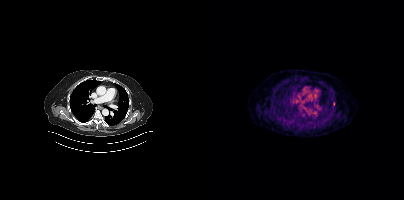
Coordinates are pixels of the whole 404×200 image, on the PET (right) panel. Small PSMA-avid focus (2 to 4 PET voxels across) near (center x, center y): (333, 104).